Left: CT. Right: PSMA PET, same axial level, 18F-PSMA tracer. Acquired on Siemens Biograph mCT Flow 20.
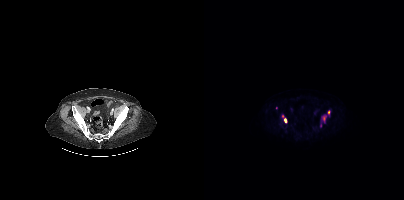
Coordinates are pixels of the whole 404×200 image, on the PET (right) panel. (showing 3 of 5 foci) PSMA-avid tumor lesion bounding boxes (x1, y1, x2, y2): x1=322 y1=115 x2=326 y2=122; x1=284 y1=118 x2=286 y2=122; x1=328 y1=111 x2=330 y2=115.